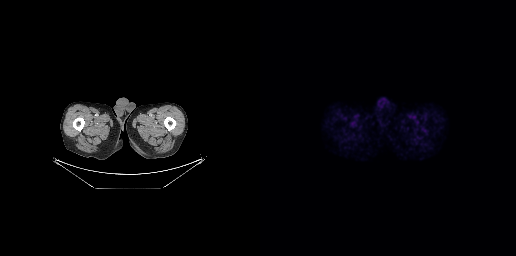
This slice has no annotated PSMA-avid lesion.